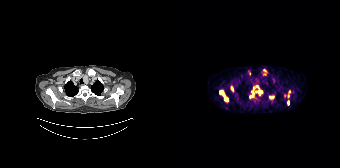
modality: PSMA PET/CT | tracer: 68Ga-PSMA | view: axial | PET matrix: 168×168
Coordinates are pixels of the whole 340×168 image, on the PET (right) panel. (showing 9 of 13 foci) PSMA-avid tumor lesion bounding boxes (x0,y0,x1,y1): [219,90,228,100] [258,91,262,94]. Small PSMA-avid foci (2 to 4 PET voxels across) near (center x, center y): (264, 70) (231, 88) (288, 102) (271, 97) (251, 96) (257, 86) (252, 93).